modality: PSMA PET/CT | tracer: 18F-PSMA | view: axial | PET matrix: 256×256
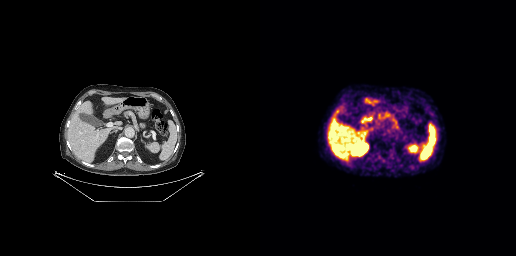
No PSMA-avid tumor lesions on this slice.